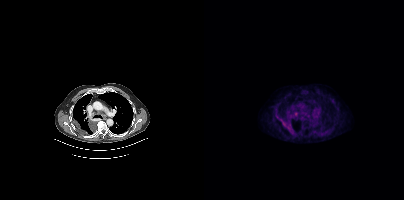
Coordinates are pixels of the whole 404×200 image, on the PET (right) panel. PSMA-avid tumor lesion bounding boxes (x0, y0)-(x1, y1): (286, 124)-(293, 132); (280, 119)-(286, 125); (291, 112)-(297, 116).